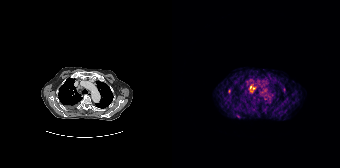
Coordinates are pixels of the whole 340×168 image, on the PET (right) panel. PSMA-avid tumor lesion bounding box (x0, y0)-(x1, y1): (249, 84)-(255, 92). Small PSMA-avid foci (2 to 4 PET voxels across) near (center x, center y): (229, 90); (238, 116).